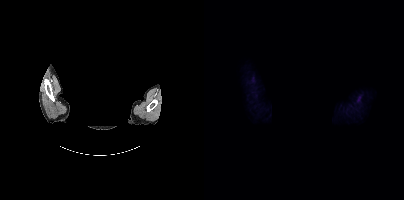
This slice has no annotated PSMA-avid lesion.
An anonymization step blacked out a rectangle over the head in this scan.